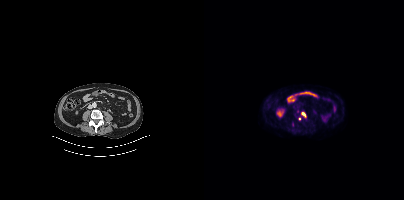
Technique: Left: CT. Right: PSMA PET, same axial level, 18F-PSMA tracer.
Findings: Coordinates are pixels of the whole 404×200 image, on the PET (right) panel. (showing 1 of 2 foci) Small PSMA-avid focus (2 to 4 PET voxels across) near (center x, center y): (303, 114).